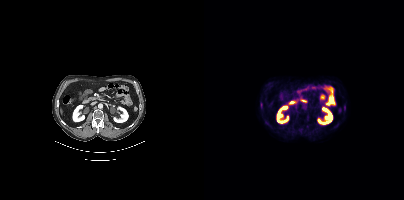
{"modality":"PSMA PET/CT","view":"axial","tracer":"[18F]PSMA-1007","image_size":[404,200],"boxes_on":"pet_panel","coord_format":"x0,y0,x1,y1","psma_avid_lesions":false}